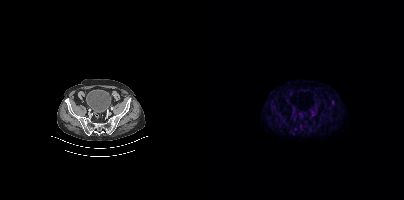
No PSMA-avid tumor lesions on this slice.